Two-panel axial: CT | PSMA PET, 18F tracer. Slice 147 of 373. PET matrix 200×200, 4.1 mm in-plane voxel size.
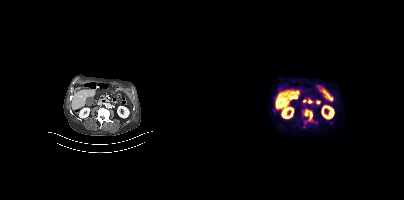
Coordinates are pixels of the whole 404×200 image, on the PET (right) panel. PSMA-avid tumor lesion bounding boxes:
| # | x0 | y0 | x1 | y1 |
|---|---|---|---|---|
| 1 | 303 | 109 | 312 | 120 |
| 2 | 273 | 108 | 277 | 113 |